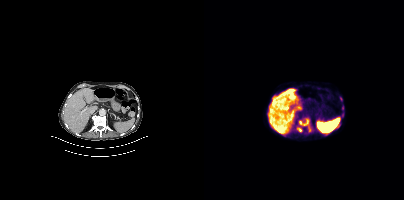
Left: CT. Right: PSMA PET, same axial level, 18F tracer. Slice 261 of 466.
Coordinates are pixels of the whole 404×200 image, on the PET (right) panel. PSMA-avid tumor lesion bounding boxes:
| # | x0 | y0 | x1 | y1 |
|---|---|---|---|---|
| 1 | 299 | 118 | 310 | 131 |
| 2 | 297 | 127 | 302 | 131 |